- Left: CT. Right: PSMA PET, same axial level, 18F-PSMA tracer
- slice 324 of 436
- PET matrix 200×200, 4.1 mm in-plane voxel size
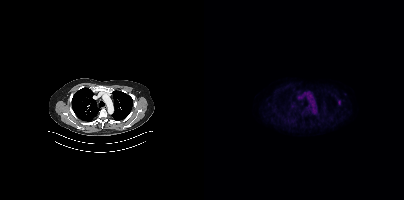
Findings: Coordinates are pixels of the whole 404×200 image, on the PET (right) panel. Small PSMA-avid focus (2 to 4 PET voxels across) near (center x, center y): (339, 102).